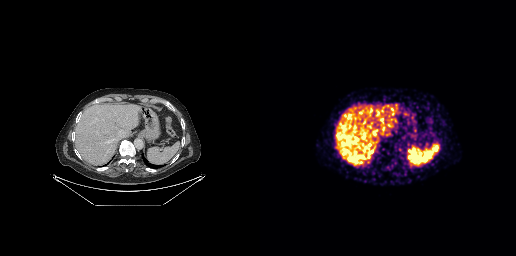
{"modality":"PSMA PET/CT","view":"axial","tracer":"68Ga","image_size":[516,256],"boxes_on":"pet_panel","coord_format":"x0,y0,x1,y1","psma_avid_lesions":false}